Paired axial CT (left) and PSMA PET (right), 18F-PSMA tracer. Acquired on Siemens Biograph mCT Flow 20. PET matrix 200×200, 4.1 mm in-plane voxel size.
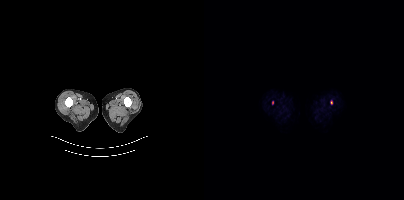
Coordinates are pixels of the whole 404×200 image, on the PET (right) panel. PSMA-avid tumor lesion bounding box (x0,y0,x1,y1): [330,100,332,104]. Small PSMA-avid focus (2 to 4 PET voxels across) near (center x, center y): (272, 102).